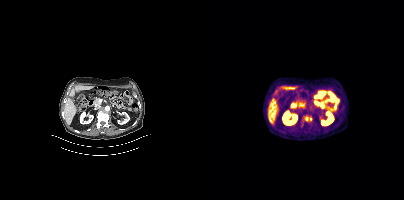
Technique: Left: CT. Right: PSMA PET, same axial level, 18F tracer. slice position z = -1176 mm. PET matrix 200×200, 4.1 mm in-plane voxel size.
Findings: Coordinates are pixels of the whole 404×200 image, on the PET (right) panel. Small PSMA-avid foci (2 to 4 PET voxels across) near (center x, center y): (306, 118) / (310, 119).